Technique: Two-panel axial: CT | PSMA PET, [68Ga]Ga-PSMA-11 tracer. slice position z = -880 mm.
Note: Facial anatomy redacted by setting a rectangular region of the head to black.
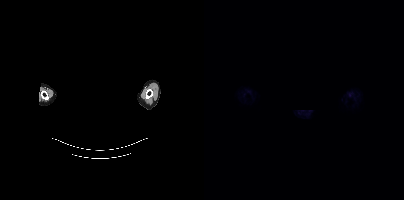
Findings: No PSMA-avid tumor lesions on this slice.